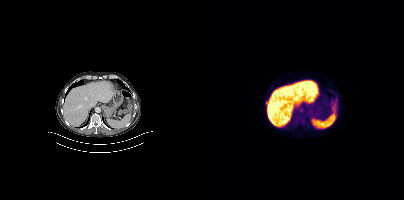
Negative for PSMA-avid disease on this slice.